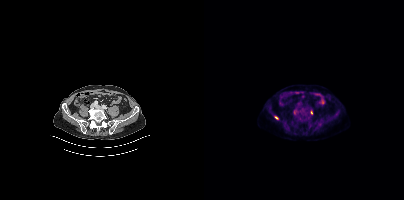
Coordinates are pixels of the whole 404×200 image, on the PET (right) panel. PSMA-avid tumor lesion bounding boxes (x0,y0,x1,y1): [293,110,297,114], [310,110,312,114]. Small PSMA-avid focus (2 to 4 PET voxels across) near (center x, center y): (276, 117). Left: CT. Right: PSMA PET, same axial level, 18F tracer. PET matrix 200×200, 4.1 mm in-plane voxel size.